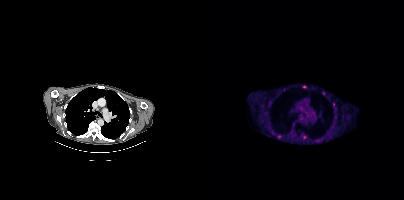
- Two-panel axial: CT | PSMA PET, 18F-PSMA tracer
- slice 281 of 403
- PET matrix 200×200, 4.1 mm in-plane voxel size
Findings: Coordinates are pixels of the whole 404×200 image, on the PET (right) panel. (showing 4 of 7 foci) PSMA-avid tumor lesion bounding box (x1, y1, x2, y2): x1=303 y1=135 x2=306 y2=139. Small PSMA-avid foci (2 to 4 PET voxels across) near (center x, center y): (304, 86) | (324, 93) | (300, 108).